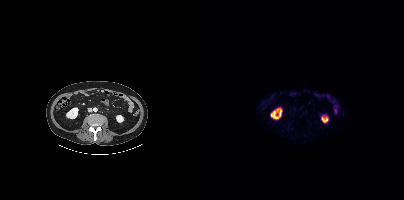
Two-panel axial: CT | PSMA PET, 18F tracer. Acquired on Siemens Biograph mCT Flow 20. Slice position z = -816 mm. No PSMA-avid tumor lesions on this slice.